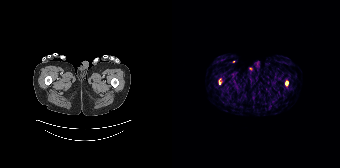
- Two-panel axial: CT | PSMA PET, [68Ga]Ga-PSMA-11 tracer
- acquired on Siemens Biograph 64-4R TruePoint
- slice 38 of 195
- PET matrix 168×168, 4.1 mm in-plane voxel size
Findings: Coordinates are pixels of the whole 340×168 image, on the PET (right) panel. (showing 2 of 3 foci) PSMA-avid tumor lesion bounding box (x1, y1, x2, y2): x1=285 y1=81 x2=288 y2=85. Small PSMA-avid focus (2 to 4 PET voxels across) near (center x, center y): (219, 82).